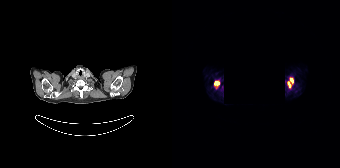
modality: PSMA PET/CT | tracer: 68Ga | view: axial | de-identification: region redacted
Coordinates are pixels of the whole 340×168 image, on the PET (right) panel. PSMA-avid tumor lesion bounding boxes (x0,y0,x1,y1): [214,81,219,85] [290,78,293,82] [288,82,290,87].